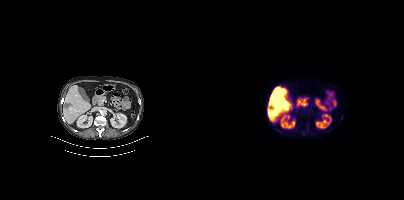
{"modality":"PSMA PET/CT","view":"axial","tracer":"18F","image_size":[404,200],"boxes_on":"pet_panel","coord_format":"x0,y0,x1,y1","psma_avid_lesions":false}